Two-panel axial: CT | PSMA PET, 18F-PSMA tracer.
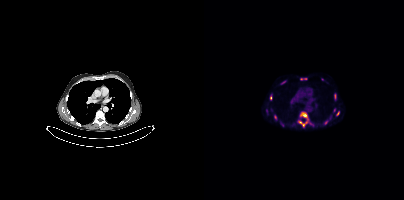
Coordinates are pixels of the whole 404×200 image, on the PET (right) panel. (showing 10 of 11 foci) PSMA-avid tumor lesion bounding boxes (x1, y1, x2, y2): x1=298 y1=112 x2=311 y2=127 / x1=334 y1=93 x2=336 y2=99 / x1=270 y1=94 x2=272 y2=100 / x1=336 y1=111 x2=339 y2=115 / x1=274 y1=115 x2=276 y2=119. Small PSMA-avid foci (2 to 4 PET voxels across) near (center x, center y): (325, 122) / (301, 78) / (305, 78) / (334, 110) / (266, 110).